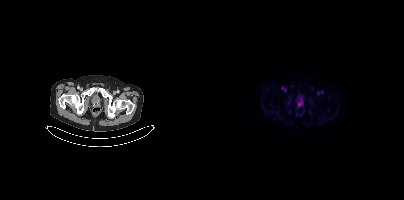
Two-panel axial: CT | PSMA PET, [18F]PSMA-1007 tracer. Acquired on Siemens Biograph mCT Flow 20. Slice position z = -1561 mm. PET matrix 200×200, 4.1 mm in-plane voxel size. No tumor lesions annotated on this slice.